A rectangular block over the head has been blanked out for de-identification.
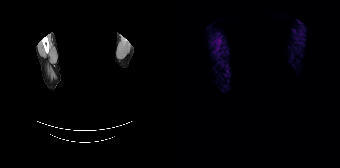
No tumor lesions annotated on this slice.